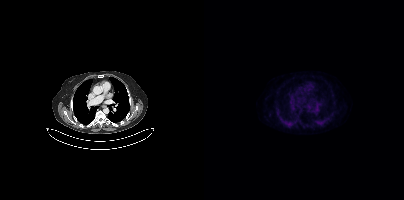
Negative for PSMA-avid disease on this slice.